Two-panel axial: CT | PSMA PET, 18F-PSMA tracer. Slice position z = -1049 mm.
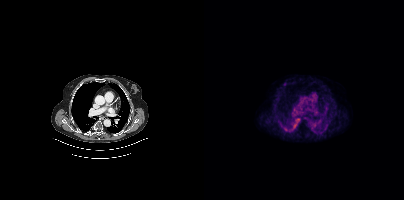
Coordinates are pixels of the whole 404×200 image, on the PET (right) panel. Small PSMA-avid focus (2 to 4 PET voxels across) near (center x, center y): (284, 83).